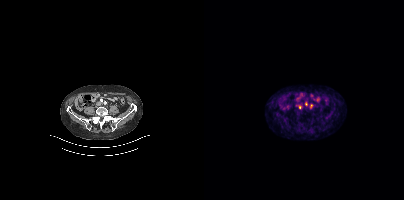
{"image_size":[404,200],"boxes_on":"pet_panel","coord_format":"x0,y0,x1,y1","partial":true,"lesion_bboxes":[],"small_foci_centers":[[306,103],[299,107]],"modality":"PSMA PET/CT","view":"axial","tracer":"68Ga-PSMA"}